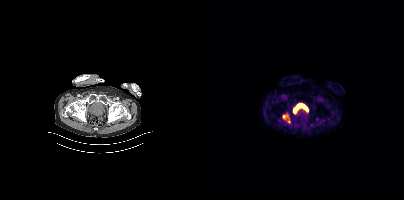
Left: CT. Right: PSMA PET, same axial level, 18F-PSMA tracer. Acquired on Siemens Biograph mCT Flow 20. PET matrix 200×200, 4.1 mm in-plane voxel size. Coordinates are pixels of the whole 404×200 image, on the PET (right) panel. PSMA-avid tumor lesion bounding box (x0, y0)-(x1, y1): (283, 115)-(288, 118). Small PSMA-avid focus (2 to 4 PET voxels across) near (center x, center y): (289, 121).